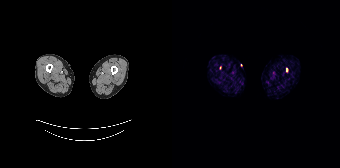
{"modality":"PSMA PET/CT","view":"axial","tracer":"68Ga-PSMA","image_size":[340,168],"boxes_on":"pet_panel","coord_format":"x0,y0,x1,y1","partial":true,"lesion_bboxes":[],"small_foci_centers":[[286,69]]}